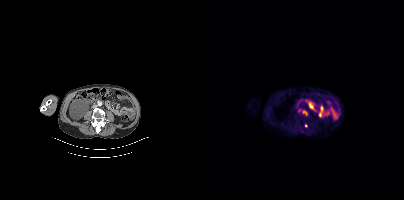
Left: CT. Right: PSMA PET, same axial level, 18F tracer. Acquired on Siemens Biograph mCT Flow 20. Slice position z = -84 mm. PET matrix 200×200, 4.1 mm in-plane voxel size.
Coordinates are pixels of the whole 404×200 image, on the PET (right) panel. PSMA-avid tumor lesion bounding boxes:
| # | x0 | y0 | x1 | y1 |
|---|---|---|---|---|
| 1 | 303 | 110 | 307 | 115 |
| 2 | 297 | 109 | 301 | 113 |
Small PSMA-avid focus (2 to 4 PET voxels across) near (center x, center y): (306, 125).